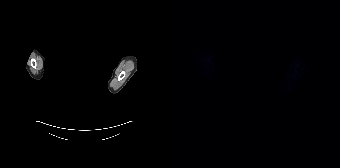
{"image_size":[340,168],"boxes_on":"pet_panel","coord_format":"x0,y0,x1,y1","psma_avid_lesions":false,"modality":"PSMA PET/CT","view":"axial","tracer":"[18F]PSMA-1007","deidentification":"head region blanked (face removed)"}